- Two-panel axial: CT | PSMA PET, 18F-PSMA tracer
- slice 196 of 419
- PET matrix 200×200, 4.1 mm in-plane voxel size
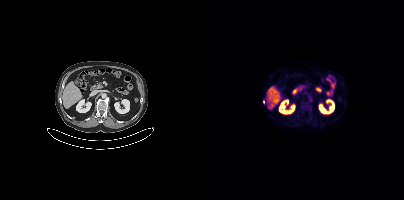
Findings: Only PSMA-avid lesion pieces thinner than 2 PET voxels on this slice (not listed).